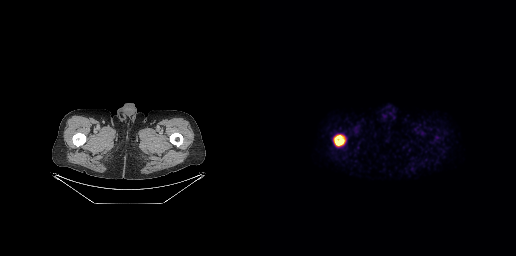
Coordinates are pixels of the whole 516×256 image, on the PET (right) panel. PSMA-avid tumor lesion bounding boxes:
| # | x0 | y0 | x1 | y1 |
|---|---|---|---|---|
| 1 | 334 | 135 | 345 | 146 |
Two-panel axial: CT | PSMA PET, [18F]PSMA-1007 tracer. PET matrix 256×256, 2.7 mm in-plane voxel size.